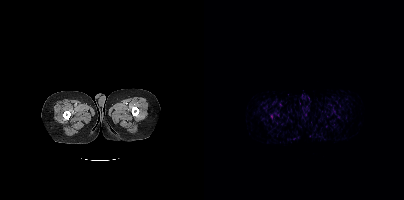
Two-panel axial: CT | PSMA PET, [68Ga]Ga-PSMA-11 tracer. Acquired on Siemens Biograph mCT Flow 20. This slice has no annotated PSMA-avid lesion.